modality: PSMA PET/CT | tracer: [18F]PSMA-1007 | view: axial | PET matrix: 200×200
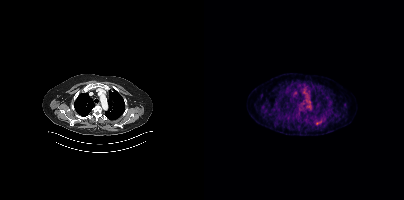
Only PSMA-avid lesion pieces thinner than 2 PET voxels on this slice (not listed).